- Paired axial CT (left) and PSMA PET (right), [68Ga]Ga-PSMA-11 tracer
- slice position z = -1078 mm
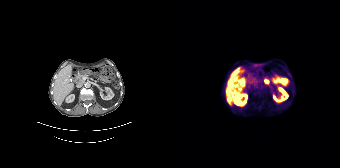
Findings: Negative for PSMA-avid disease on this slice.